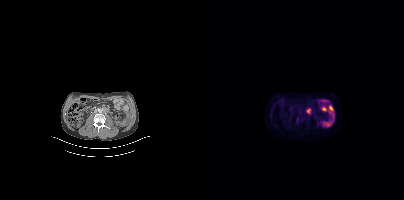
Coordinates are pixels of the whole 404×200 image, on the PET (right) panel. PSMA-avid tumor lesion bounding boxes (x1, y1, x2, y2): x1=306 y1=108 x2=311 y2=114; x1=296 y1=117 x2=298 y2=123.